- Paired axial CT (left) and PSMA PET (right), [18F]PSMA-1007 tracer
- slice 61 of 435
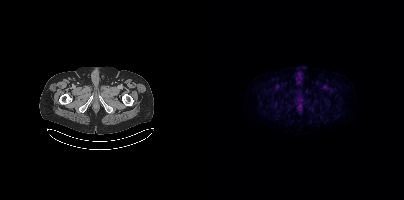
Findings: No PSMA-avid tumor lesions on this slice.